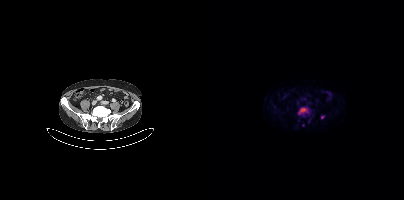
Coordinates are pixels of the whole 404×200 image, on the PET (right) panel. PSMA-avid tumor lesion bounding boxes (partial; 1 more focus not listed):
| # | x0 | y0 | x1 | y1 |
|---|---|---|---|---|
| 1 | 298 | 107 | 308 | 114 |
Small PSMA-avid focus (2 to 4 PET voxels across) near (center x, center y): (322, 117).
Paired axial CT (left) and PSMA PET (right), 18F tracer. Acquired on Siemens Biograph mCT Flow 20. Slice 128 of 431. PET matrix 200×200, 4.1 mm in-plane voxel size.